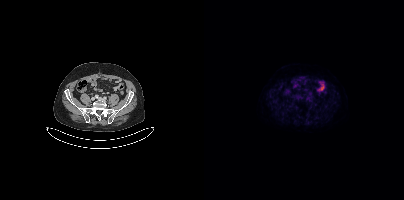
- Two-panel axial: CT | PSMA PET, 18F tracer
- acquired on Siemens Biograph mCT Flow 20
Findings: Negative for PSMA-avid disease on this slice.